Paired axial CT (left) and PSMA PET (right), 18F-PSMA tracer. PET matrix 200×200, 4.1 mm in-plane voxel size.
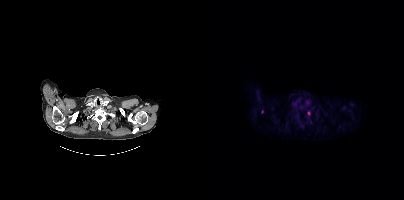
Coordinates are pixels of the whole 404×200 image, on the PET (right) panel. Small PSMA-avid foci (2 to 4 PET voxels across) near (center x, center y): (262, 111) / (308, 112).